Technique: Paired axial CT (left) and PSMA PET (right), 18F tracer. slice 212 of 421.
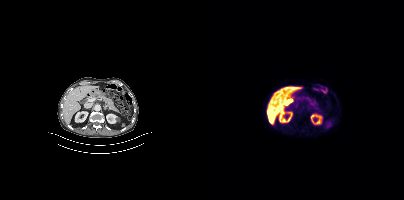
Findings: This slice has no annotated PSMA-avid lesion.